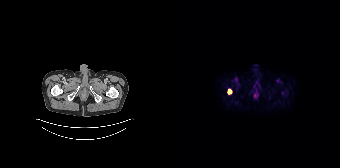
- Left: CT. Right: PSMA PET, same axial level, 18F tracer
- acquired on Siemens Biograph 64-4R TruePoint
- slice position z = -1348 mm
- PET matrix 168×168, 4.1 mm in-plane voxel size
Findings: Coordinates are pixels of the whole 340×168 image, on the PET (right) panel. PSMA-avid tumor lesion bounding box (x0, y0)-(x1, y1): (227, 88)-(232, 94).